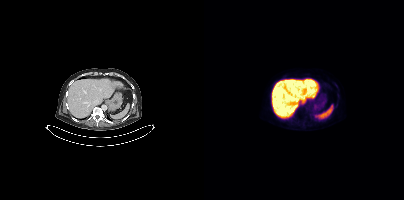
Negative for PSMA-avid disease on this slice.